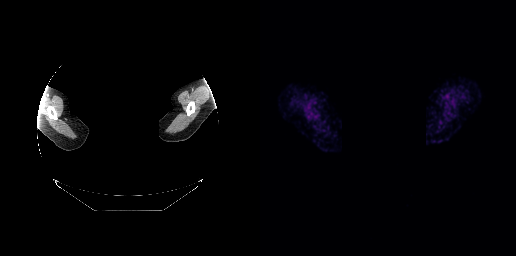
modality: PSMA PET/CT | tracer: 18F | view: axial | deidentification: head region blacked out before release
This slice has no annotated PSMA-avid lesion.